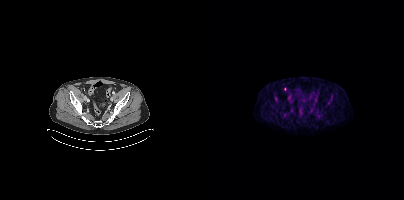
Two-panel axial: CT | PSMA PET, [18F]PSMA-1007 tracer. Slice position z = 1200 mm. PET matrix 200×200, 4.1 mm in-plane voxel size. Only PSMA-avid lesion pieces thinner than 2 PET voxels on this slice (not listed).